Paired axial CT (left) and PSMA PET (right), 18F tracer. Acquired on Siemens Biograph mCT Flow 20. PET matrix 200×200, 4.1 mm in-plane voxel size.
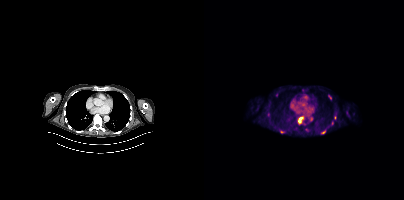
Coordinates are pixels of the whole 404×200 image, on the PET (right) panel. PSMA-avid tumor lesion bounding boxes (partial; 1 more focus not listed):
| # | x0 | y0 | x1 | y1 |
|---|---|---|---|---|
| 1 | 299 | 117 | 302 | 122 |
| 2 | 321 | 130 | 325 | 133 |
| 3 | 328 | 95 | 331 | 99 |
| 4 | 280 | 130 | 284 | 133 |
Small PSMA-avid focus (2 to 4 PET voxels across) near (center x, center y): (268, 114).